Paired axial CT (left) and PSMA PET (right), [18F]PSMA-1007 tracer. PET matrix 200×200, 4.1 mm in-plane voxel size. Facial anatomy redacted by setting a rectangular region of the head to black.
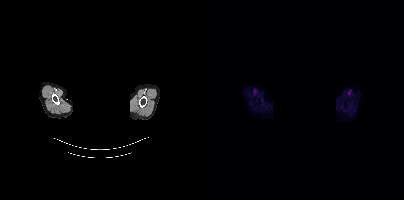
This slice has no annotated PSMA-avid lesion.